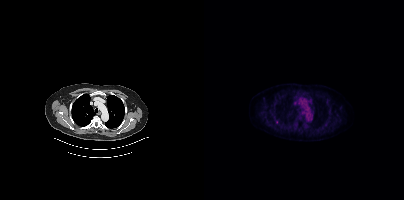
{"image_size":[404,200],"boxes_on":"pet_panel","coord_format":"x0,y0,x1,y1","lesion_bboxes":[],"small_foci_centers":[[276,122]],"modality":"PSMA PET/CT","view":"axial","tracer":"[18F]PSMA-1007"}